Left: CT. Right: PSMA PET, same axial level, 68Ga-PSMA tracer. Acquired on Siemens Biograph 64-4R TruePoint.
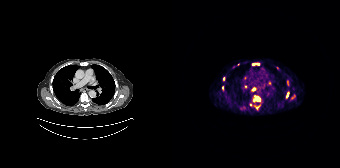
Coordinates are pixels of the whole 340×168 image, on the PET (right) panel. (showing 11 of 16 foci) PSMA-avid tumor lesion bounding boxes (x0, y0)-(x1, y1): (255, 105)-(259, 110); (256, 97)-(259, 101). Small PSMA-avid foci (2 to 4 PET voxels across) near (center x, center y): (253, 89); (223, 78); (222, 87); (245, 86); (241, 108); (287, 80); (287, 93); (286, 97); (250, 104).